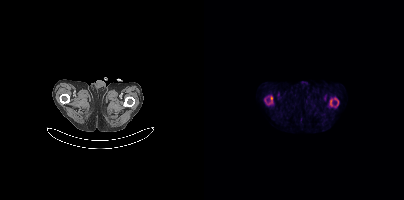
{"modality":"PSMA PET/CT","view":"axial","tracer":"[18F]PSMA-1007","image_size":[404,200],"boxes_on":"pet_panel","coord_format":"x0,y0,x1,y1","partial":true,"lesion_bboxes":[],"small_foci_centers":[[271,97]]}